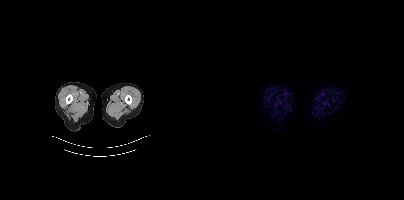
This slice has no annotated PSMA-avid lesion. Paired axial CT (left) and PSMA PET (right), 18F tracer. Slice position z = -1054 mm.